modality: PSMA PET/CT | tracer: 18F | view: axial
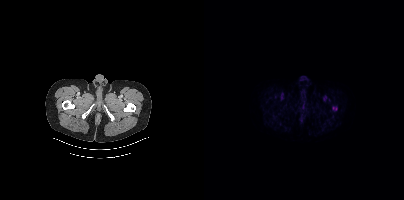
Coordinates are pixels of the whole 404×200 image, on the PET (right) panel. Small PSMA-avid focus (2 to 4 PET voxels across) near (center x, center y): (334, 108).